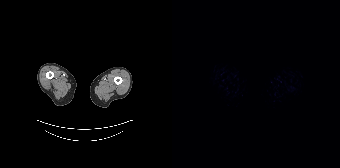
Technique: Paired axial CT (left) and PSMA PET (right), 18F-PSMA tracer.
Findings: This slice has no annotated PSMA-avid lesion.